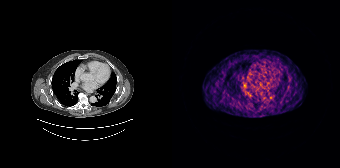
{"image_size":[340,168],"boxes_on":"pet_panel","coord_format":"x0,y0,x1,y1","lesion_bboxes":[],"small_foci_centers":[[245,86]],"modality":"PSMA PET/CT","view":"axial","tracer":"68Ga"}